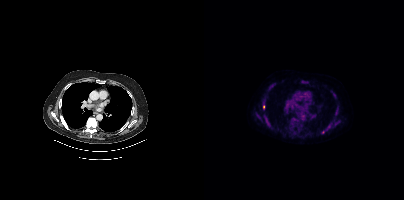
modality: PSMA PET/CT | tracer: 18F-PSMA | view: axial | PET matrix: 200×200
Coordinates are pixels of the whole 404×200 image, on the PET (right) panel. (showing 2 of 3 foci) PSMA-avid tumor lesion bounding box (x1, y1, x2, y2): x1=264 y1=116 x2=268 y2=122. Small PSMA-avid focus (2 to 4 PET voxels across) near (center x, center y): (263, 106).